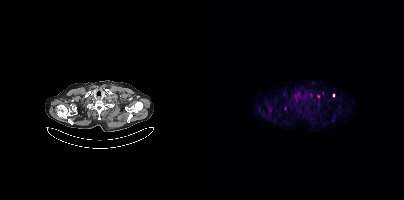
Coordinates are pixels of the whole 404×200 image, on the PET (right) panel. (showing 2 of 6 foci) Small PSMA-avid foci (2 to 4 PET voxels across) near (center x, center y): (333, 95) (318, 95).